- Paired axial CT (left) and PSMA PET (right), 18F tracer
- acquired on GE Discovery 690
- PET matrix 256×256, 2.7 mm in-plane voxel size
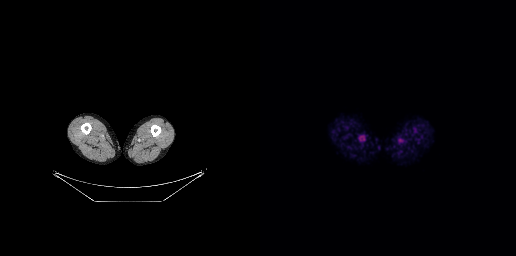
Findings: No PSMA-avid tumor lesions on this slice.